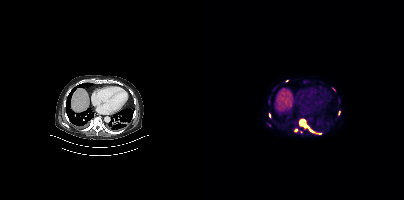
Coordinates are pixels of the whole 404×200 image, on the PET (right) panel. PSMA-avid tumor lesion bounding boxes:
| # | x0 | y0 | x1 | y1 |
|---|---|---|---|---|
| 1 | 299 | 118 | 321 | 134 |
| 2 | 294 | 128 | 298 | 132 |
| 3 | 338 | 111 | 340 | 115 |
| 4 | 269 | 113 | 270 | 117 |
Small PSMA-avid foci (2 to 4 PET voxels across) near (center x, center y): (301, 132); (287, 80); (333, 88).
Two-panel axial: CT | PSMA PET, 18F-PSMA tracer. Acquired on Siemens Biograph mCT Flow 20. Slice position z = -1171 mm. PET matrix 200×200, 4.1 mm in-plane voxel size.